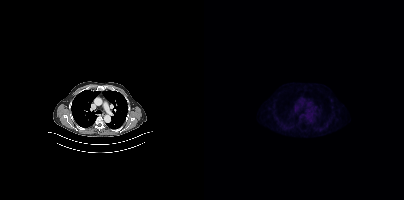
Technique: Paired axial CT (left) and PSMA PET (right), [18F]PSMA-1007 tracer. slice position z = -1124 mm.
Findings: No tumor lesions annotated on this slice.